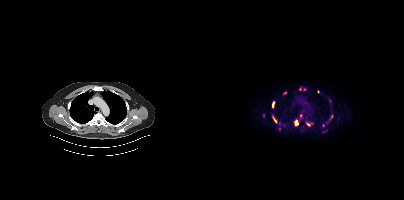
Coordinates are pixels of the whole 404×200 image, on the PET (right) panel. (showing 6 of 8 foci) PSMA-avid tumor lesion bounding boxes (x1, y1, x2, y2): x1=294 y1=120 x2=298 y2=125; x1=272 y1=101 x2=274 y2=107; x1=273 y1=117 x2=276 y2=122; x1=306 y1=123 x2=310 y2=125. Small PSMA-avid foci (2 to 4 PET voxels across) near (center x, center y): (331, 116); (300, 115).
modality: PSMA PET/CT | tracer: [18F]PSMA-1007 | view: axial